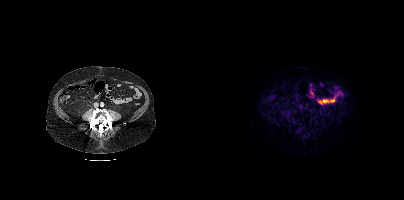
Technique: Paired axial CT (left) and PSMA PET (right), 68Ga-PSMA tracer.
Findings: Negative for PSMA-avid disease on this slice.